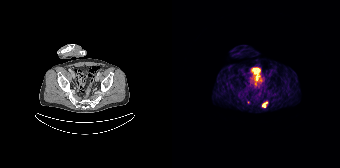
Coordinates are pixels of the whole 340×168 image, on the PET (right) panel. PSMA-avid tumor lesion bounding box (x0,y0,x1,y1): [262,101,267,107]. Small PSMA-avid focus (2 to 4 PET voxels across) near (center x, center y): (248, 102).